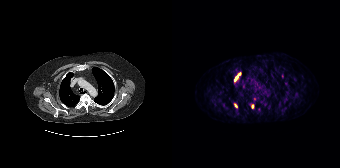
Findings: Coordinates are pixels of the whole 340×168 image, on the PET (right) panel. PSMA-avid tumor lesion bounding box (x0, y0)-(x1, y1): (234, 72)-(241, 82). Small PSMA-avid foci (2 to 4 PET voxels across) near (center x, center y): (235, 105) / (252, 106).
- Left: CT. Right: PSMA PET, same axial level, [68Ga]Ga-PSMA-11 tracer
- slice 157 of 195